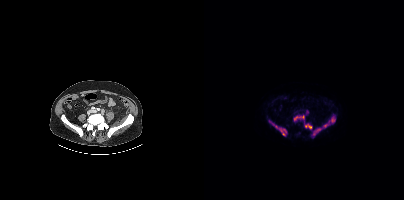
Coordinates are pixels of the whole 404×200 image, on the PET (right) panel. (showing 6 of 7 foci) PSMA-avid tumor lesion bounding boxes (x0,y0,x1,y1): [315,114,335,135], [293,115,304,121], [279,128,286,135], [304,123,311,128]. Small PSMA-avid foci (2 to 4 PET voxels across) near (center x, center y): (312, 135), (276, 126). Left: CT. Right: PSMA PET, same axial level, [18F]PSMA-1007 tracer. PET matrix 200×200, 4.1 mm in-plane voxel size.